- Two-panel axial: CT | PSMA PET, 18F-PSMA tracer
- slice position z = -492 mm
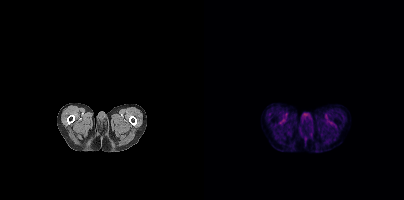
Findings: No tumor lesions annotated on this slice.